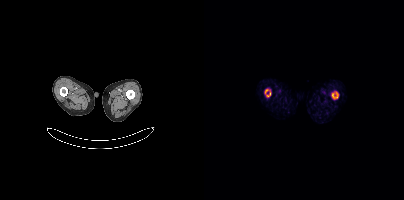
modality: PSMA PET/CT | tracer: [18F]PSMA-1007 | view: axial | PET matrix: 200×200
Coordinates are pixels of the whole 404×200 image, on the PET (right) panel. PSMA-avid tumor lesion bounding boxes (x0,y0,x1,y1): [332,92,338,99]; [265,89,270,96].